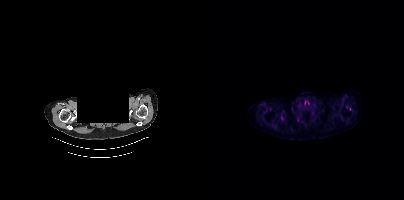
Facial anatomy redacted by setting a rectangular region of the head to black. Two-panel axial: CT | PSMA PET, 18F-PSMA tracer. Only PSMA-avid lesion pieces thinner than 2 PET voxels on this slice (not listed).